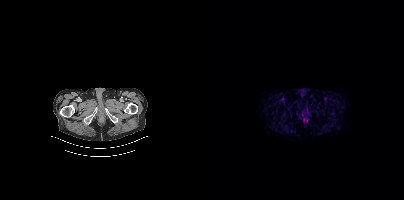
No PSMA-avid tumor lesions on this slice.